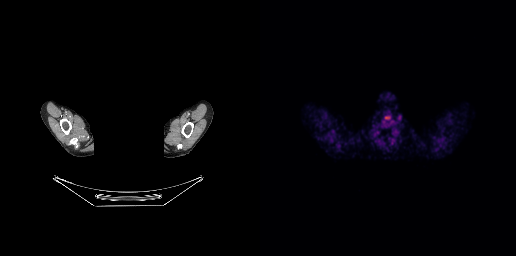
This slice has no annotated PSMA-avid lesion.
modality: PSMA PET/CT | tracer: 68Ga-PSMA | view: axial | PET matrix: 256×256 | de-identification: facial region redacted